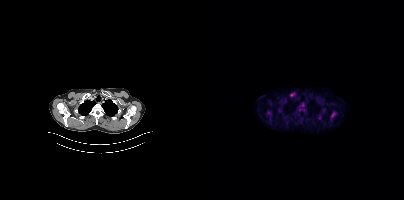
Findings: Coordinates are pixels of the whole 404×200 image, on the PET (right) panel. PSMA-avid tumor lesion bounding boxes (x0,y0,x1,y1): [330,111,336,120], [318,115,320,119]. Small PSMA-avid foci (2 to 4 PET voxels across) near (center x, center y): (324, 110), (269, 113).
Technique: Two-panel axial: CT | PSMA PET, [18F]PSMA-1007 tracer. PET matrix 200×200, 4.1 mm in-plane voxel size.